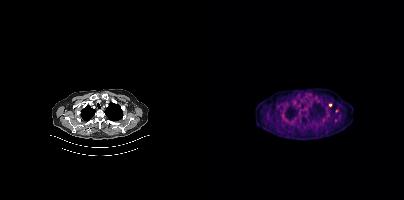
{"modality":"PSMA PET/CT","view":"axial","tracer":"18F","image_size":[404,200],"boxes_on":"pet_panel","coord_format":"x0,y0,x1,y1","partial":true,"lesion_bboxes":[],"small_foci_centers":[[330,104]]}